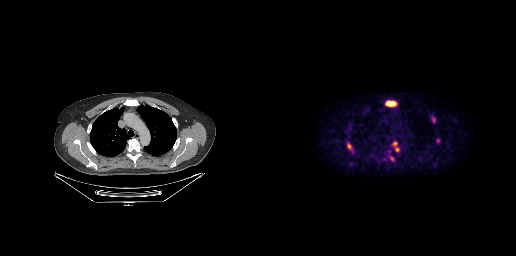
Coordinates are pixels of the whole 516×256 image, on the PET (right) panel. PSMA-avid tumor lesion bounding boxes (x1, y1, x2, y2): x1=385 y1=100 x2=396 y2=106; x1=347 y1=142 x2=353 y2=152; x1=431 y1=115 x2=435 y2=122. Small PSMA-avid foci (2 to 4 PET voxels across) near (center x, center y): (394, 143); (397, 149); (391, 158).
modality: PSMA PET/CT | tracer: [18F]PSMA-1007 | view: axial